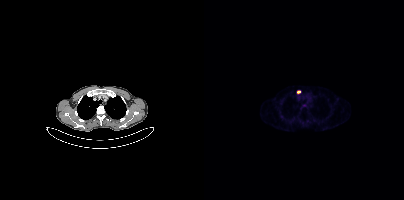
Coordinates are pixels of the whole 404×200 image, on the PET (right) panel. Small PSMA-avid focus (2 to 4 PET voxels across) near (center x, center y): (298, 92).